modality: PSMA PET/CT | tracer: [18F]PSMA-1007 | view: axial
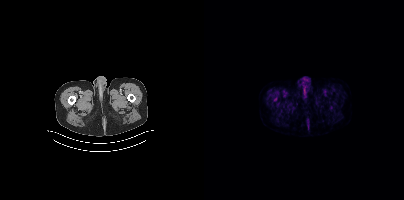
Coordinates are pixels of the whole 404×200 image, on the PET (right) panel. Small PSMA-avid focus (2 to 4 PET voxels across) near (center x, center y): (275, 99).